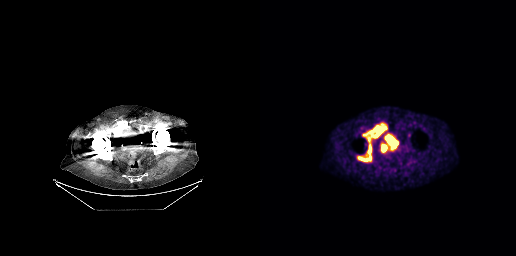
Paired axial CT (left) and PSMA PET (right), 18F tracer. PET matrix 256×256, 2.7 mm in-plane voxel size. Coordinates are pixels of the whole 516×256 image, on the PET (right) panel. (showing 3 of 4 foci) PSMA-avid tumor lesion bounding boxes (x1, y1, x2, y2): x1=370 y1=125 x2=386 y2=137 | x1=358 y1=144 x2=371 y2=161 | x1=368 y1=137 x2=370 y2=141.